Technique: Left: CT. Right: PSMA PET, same axial level, 18F-PSMA tracer. PET matrix 200×200, 4.1 mm in-plane voxel size.
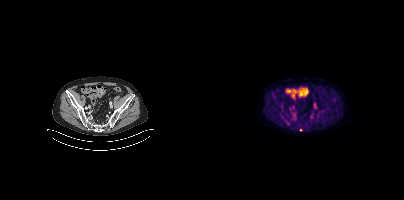
Findings: Only PSMA-avid lesion pieces thinner than 2 PET voxels on this slice (not listed).